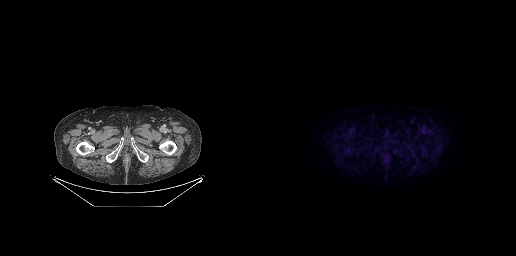
No PSMA-avid tumor lesions on this slice.